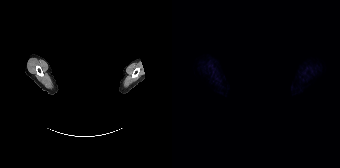
{"modality":"PSMA PET/CT","view":"axial","tracer":"18F-PSMA","image_size":[340,168],"boxes_on":"pet_panel","coord_format":"x0,y0,x1,y1","psma_avid_lesions":false,"redaction":"face masked with black rectangle"}